- Two-panel axial: CT | PSMA PET, 18F-PSMA tracer
- slice 165 of 409
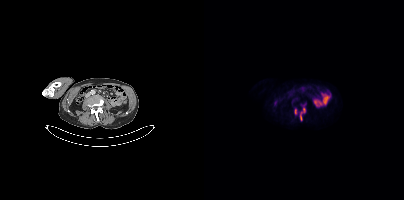
Findings: Coordinates are pixels of the whole 404×200 image, on the PET (right) panel. PSMA-avid tumor lesion bounding boxes (x0, y0)-(x1, y1): (300, 107)-(305, 120); (294, 109)-(296, 114).